Technique: Two-panel axial: CT | PSMA PET, 68Ga tracer. slice 21 of 165.
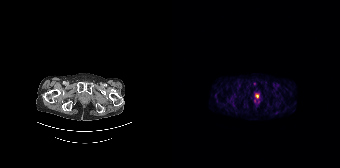
Findings: This slice has no annotated PSMA-avid lesion.